Paired axial CT (left) and PSMA PET (right), 68Ga tracer.
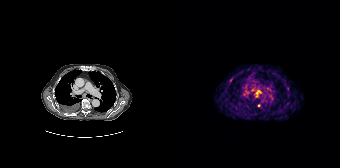
Coordinates are pixels of the whole 340×168 image, on the PET (right) panel. PSMA-avid tumor lesion bounding boxes:
| # | x0 | y0 | x1 | y1 |
|---|---|---|---|---|
| 1 | 254 | 90 | 260 | 96 |
Small PSMA-avid foci (2 to 4 PET voxels across) near (center x, center y): (259, 105); (252, 89); (287, 88).